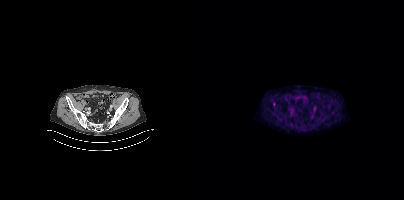
- Two-panel axial: CT | PSMA PET, 18F-PSMA tracer
- acquired on Siemens Biograph mCT Flow 20
- PET matrix 200×200, 4.1 mm in-plane voxel size
Findings: Coordinates are pixels of the whole 404×200 image, on the PET (right) panel. PSMA-avid tumor lesion bounding box (x0,y0,x1,y1): [273,102,275,106].